modality: PSMA PET/CT | tracer: 18F | view: axial
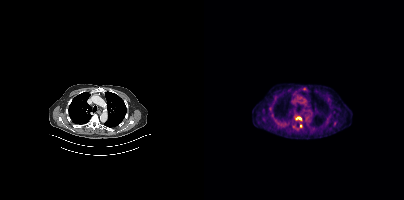
Coordinates are pixels of the whole 404×200 image, on the PET (right) panel. PSMA-avid tumor lesion bounding box (x0,y0,x1,y1): [296,117,301,119]. Small PSMA-avid focus (2 to 4 PET voxels across) near (center x, center y): (300, 125).